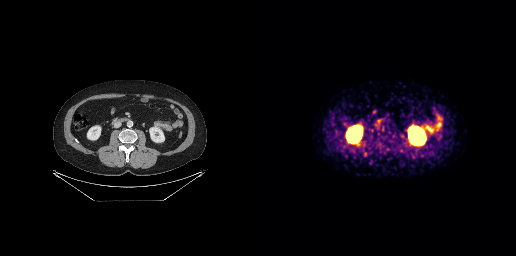
Technique: Left: CT. Right: PSMA PET, same axial level, [68Ga]Ga-PSMA-11 tracer. acquired on GE Discovery 690.
Findings: This slice has no annotated PSMA-avid lesion.